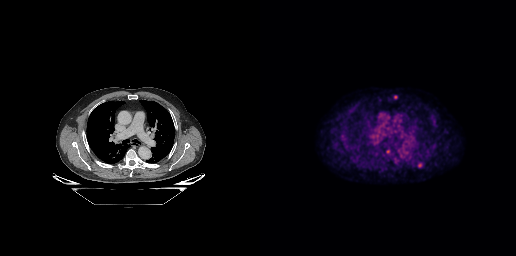
Findings: Coordinates are pixels of the whole 516×256 image, on the PET (right) panel. (showing 2 of 3 foci) Small PSMA-avid foci (2 to 4 PET voxels across) near (center x, center y): (395, 96); (387, 151).
Technique: Paired axial CT (left) and PSMA PET (right), [18F]PSMA-1007 tracer. slice position z = -283 mm. PET matrix 256×256, 2.7 mm in-plane voxel size.